Paired axial CT (left) and PSMA PET (right), [18F]PSMA-1007 tracer. Acquired on Siemens Biograph mCT Flow 20. PET matrix 200×200, 4.1 mm in-plane voxel size. Facial anatomy redacted by setting a rectangular region of the head to black.
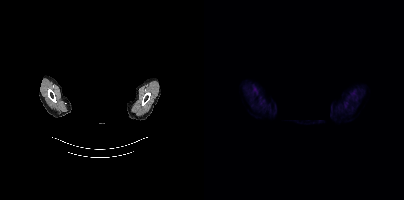
No tumor lesions annotated on this slice.